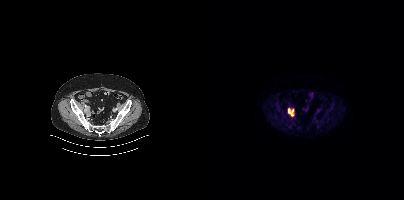
{"image_size":[404,200],"boxes_on":"pet_panel","coord_format":"x0,y0,x1,y1","lesion_bboxes":[[288,108,294,116]],"modality":"PSMA PET/CT","view":"axial","tracer":"18F"}